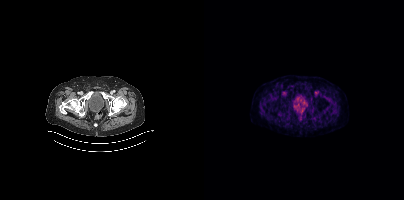
modality: PSMA PET/CT | tracer: 18F-PSMA | view: axial
Negative for PSMA-avid disease on this slice.